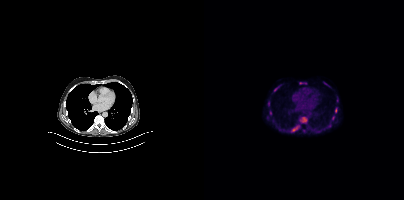
Coordinates are pixels of the whole 404×200 image, on the PET (right) panel. PSMA-avid tumor lesion bounding boxes (x0, y0)-(x1, y1): (299, 116)-(307, 123) | (291, 125)-(299, 131) | (299, 82)-(306, 84) | (274, 86)-(279, 91) | (335, 107)-(337, 113). Small PSMA-avid foci (2 to 4 PET voxels across) near (center x, center y): (333, 117) | (268, 103). Left: CT. Right: PSMA PET, same axial level, 18F-PSMA tracer. Slice position z = -372 mm. PET matrix 200×200, 4.1 mm in-plane voxel size.